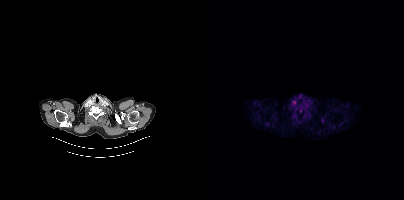
This slice has no annotated PSMA-avid lesion.
modality: PSMA PET/CT | tracer: [18F]PSMA-1007 | view: axial